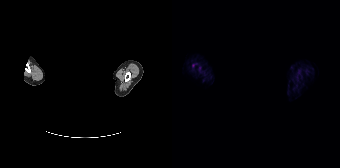
Left: CT. Right: PSMA PET, same axial level, 18F tracer. Any black rectangle over the head is a privacy mask, not anatomy. Only PSMA-avid lesion pieces thinner than 2 PET voxels on this slice (not listed).